Left: CT. Right: PSMA PET, same axial level, [18F]PSMA-1007 tracer. PET matrix 200×200, 4.1 mm in-plane voxel size.
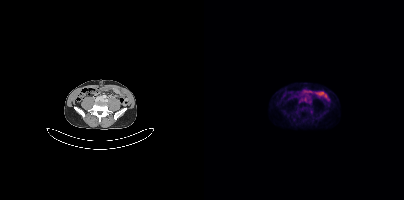
Coordinates are pixels of the whole 404×200 image, on the PET (right) panel. PSMA-avid tumor lesion bounding box (x1, y1, x2, y2): x1=309 y1=109 x2=313 y2=113.